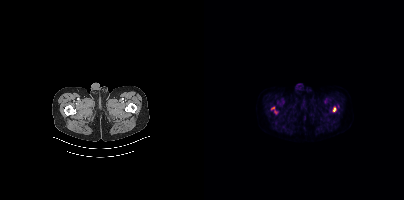
Coordinates are pixels of the whole 404×200 image, on the PET (right) panel. (showing 2 of 3 foci) PSMA-avid tumor lesion bounding box (x0,y0,x1,y1): [333,107,336,111]. Small PSMA-avid focus (2 to 4 PET voxels across) near (center x, center y): (272, 108).